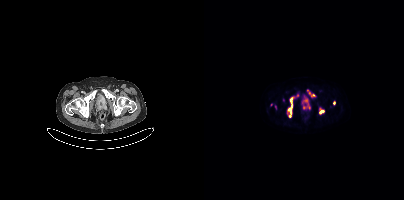
Coordinates are pixels of the whole 404×200 image, on the PET (right) panel. PSMA-avid tumor lesion bounding boxes (x1, y1, x2, y2): x1=287 y1=98 x2=292 y2=116 / x1=303 y1=98 x2=310 y2=109 / x1=307 y1=89 x2=314 y2=95 / x1=294 y1=94 x2=299 y2=97 / x1=319 y1=110 x2=323 y2=113. Small PSMA-avid foci (2 to 4 PET voxels across) near (center x, center y): (275, 106) / (333, 103) / (271, 104).
modality: PSMA PET/CT | tracer: 18F | view: axial | PET matrix: 200×200